- Two-panel axial: CT | PSMA PET, 18F tracer
- slice 168 of 299
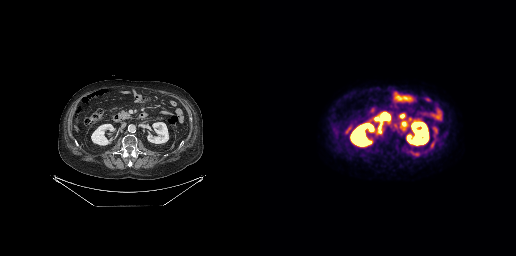
Findings: Negative for PSMA-avid disease on this slice.